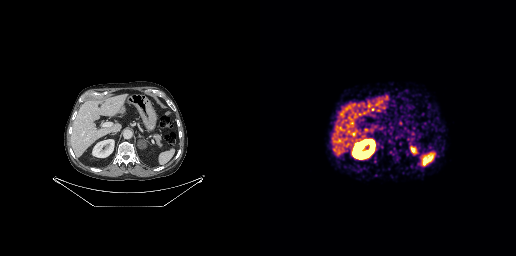
modality: PSMA PET/CT | tracer: 68Ga-PSMA | view: axial | PET matrix: 256×256
No PSMA-avid tumor lesions on this slice.